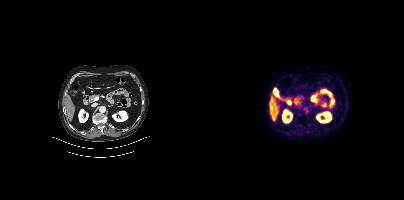
No tumor lesions annotated on this slice.